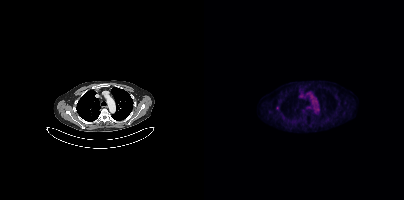
{"modality":"PSMA PET/CT","view":"axial","tracer":"18F","image_size":[404,200],"boxes_on":"pet_panel","coord_format":"x0,y0,x1,y1","lesion_bboxes":[],"small_foci_centers":[[277,108]]}